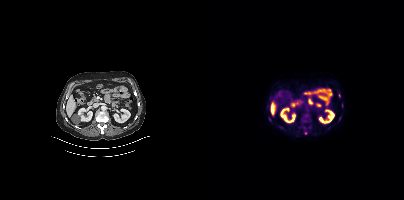
Coordinates are pixels of the whole 404×200 image, on the PET (right) panel. Small PSMA-avid foci (2 to 4 PET voxels across) near (center x, center y): (281, 127), (305, 133), (270, 120), (339, 95), (342, 106).